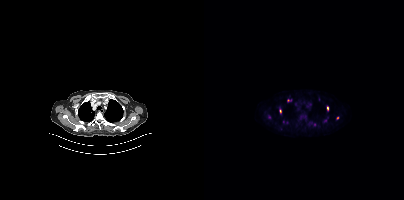
Coordinates are pixels of the whole 404×200 image, on the PET (right) panel. (showing 4 of 6 foci) PSMA-avid tumor lesion bounding box (x0,y0,x1,y1): [327,106,328,110]. Small PSMA-avid foci (2 to 4 PET voxels across) near (center x, center y): (337, 118); (288, 100); (280, 111). Left: CT. Right: PSMA PET, same axial level, 18F tracer. Acquired on Siemens Biograph mCT Flow 20. Slice position z = -380 mm. PET matrix 200×200, 4.1 mm in-plane voxel size.